Left: CT. Right: PSMA PET, same axial level, [18F]PSMA-1007 tracer. Slice 63 of 435.
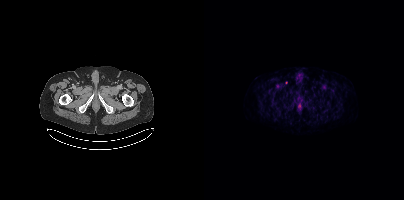
Only PSMA-avid lesion pieces thinner than 2 PET voxels on this slice (not listed).